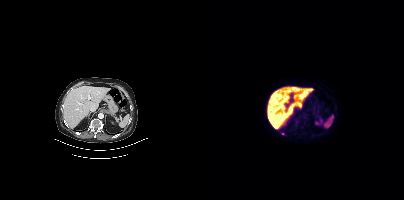
Coordinates are pixels of the whole 404×200 image, on the PET (right) panel. Small PSMA-avid focus (2 to 4 PET voxels across) near (center x, center y): (283, 133).
modality: PSMA PET/CT | tracer: 18F | view: axial | PET matrix: 200×200